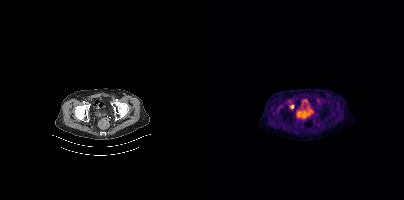
{"modality":"PSMA PET/CT","view":"axial","tracer":"18F","image_size":[404,200],"boxes_on":"pet_panel","coord_format":"x0,y0,x1,y1","lesion_bboxes":[],"small_foci_centers":[[292,106]]}